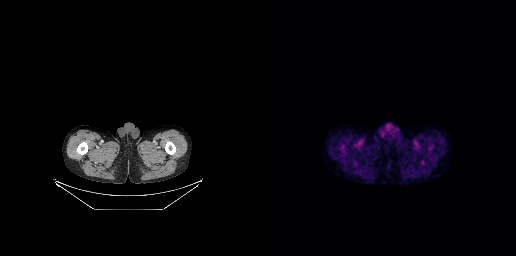
{"modality":"PSMA PET/CT","view":"axial","tracer":"[18F]PSMA-1007","image_size":[516,256],"boxes_on":"pet_panel","coord_format":"x0,y0,x1,y1","psma_avid_lesions":false}